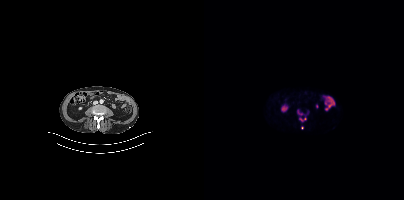
{"modality":"PSMA PET/CT","view":"axial","tracer":"18F","image_size":[404,200],"boxes_on":"pet_panel","coord_format":"x0,y0,x1,y1","partial":true,"lesion_bboxes":[[300,118,306,121]],"small_foci_centers":[[302,128],[298,112]]}